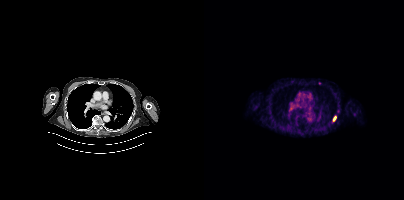
Coordinates are pixels of the whole 404×200 image, on the PET (right) panel. PSMA-avid tumor lesion bounding box (x1, y1, x2, y2): x1=333 y1=116 x2=336 y2=120.